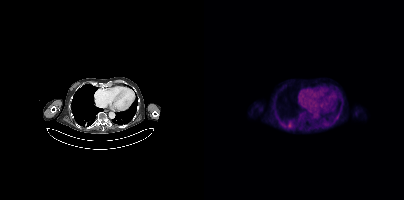
{"modality":"PSMA PET/CT","view":"axial","tracer":"18F-PSMA","image_size":[404,200],"boxes_on":"pet_panel","coord_format":"x0,y0,x1,y1","psma_avid_lesions":false}